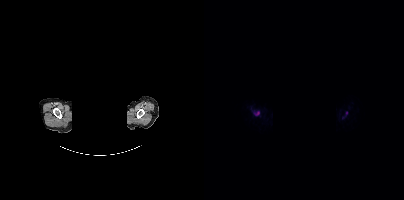
- the head region is masked for de-identification
- Paired axial CT (left) and PSMA PET (right), 18F-PSMA tracer
- acquired on Siemens Biograph mCT Flow 20
- slice 479 of 508
- PET matrix 200×200, 4.1 mm in-plane voxel size
Findings: Coordinates are pixels of the whole 404×200 image, on the PET (right) panel. (showing 1 of 2 foci) PSMA-avid tumor lesion bounding box (x1, y1, x2, y2): x1=254 y1=111 x2=259 y2=114.